Left: CT. Right: PSMA PET, same axial level, 18F tracer. Slice position z = -1641 mm. PET matrix 200×200, 4.1 mm in-plane voxel size.
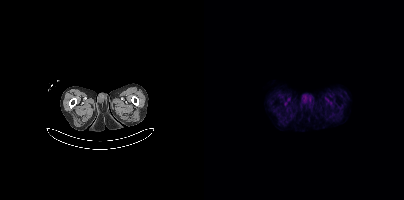
No tumor lesions annotated on this slice.